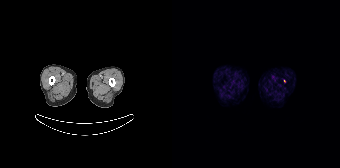
{"modality":"PSMA PET/CT","view":"axial","tracer":"68Ga","image_size":[340,168],"boxes_on":"pet_panel","coord_format":"x0,y0,x1,y1","lesion_bboxes":[],"small_foci_centers":[[284,81]]}